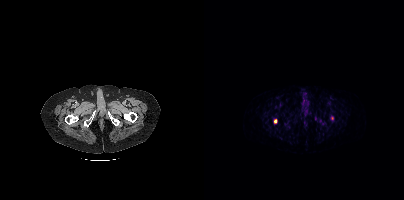
{"modality":"PSMA PET/CT","view":"axial","tracer":"68Ga-PSMA","image_size":[404,200],"boxes_on":"pet_panel","coord_format":"x0,y0,x1,y1","lesion_bboxes":[[274,119,277,123]]}